modality: PSMA PET/CT | tracer: 18F-PSMA | view: axial
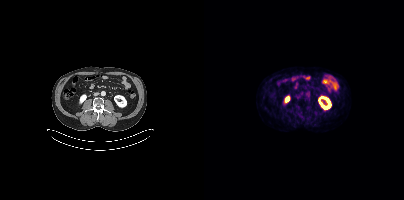
This slice has no annotated PSMA-avid lesion.